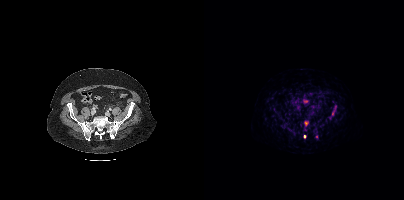
Coordinates are pixels of the whole 404×200 image, on the PET (right) panel. PSMA-avid tumor lesion bounding box (x1, y1, x2, y2): x1=332 y1=106 x2=336 y2=115. Small PSMA-avid foci (2 to 4 PET voxels across) near (center x, center y): (304, 136); (306, 123).